- Left: CT. Right: PSMA PET, same axial level, 18F-PSMA tracer
- acquired on Siemens Biograph mCT Flow 20
- PET matrix 200×200, 4.1 mm in-plane voxel size
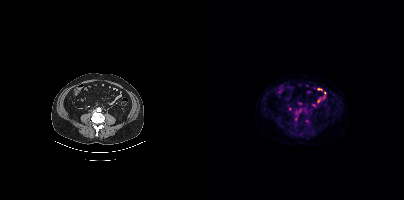
Findings: Coordinates are pixels of the whole 404×200 image, on the PET (right) panel. Small PSMA-avid foci (2 to 4 PET voxels across) near (center x, center y): (295, 119); (307, 120).